- Left: CT. Right: PSMA PET, same axial level, 18F tracer
- acquired on Siemens Biograph mCT Flow 20
- slice 274 of 413
- PET matrix 200×200, 4.1 mm in-plane voxel size
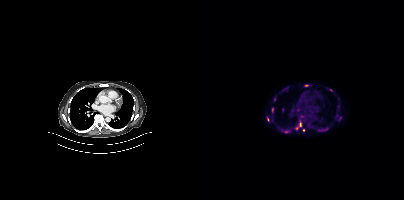
Findings: Coordinates are pixels of the whole 404×200 image, on the PET (right) panel. PSMA-avid tumor lesion bounding boxes (x0, y0)-(x1, y1): (282, 129)-(289, 133) / (296, 123)-(301, 129) / (322, 127)-(328, 130). Small PSMA-avid foci (2 to 4 PET voxels across) near (center x, center y): (306, 85) / (268, 119) / (274, 99) / (331, 89) / (303, 129) / (272, 108).